modality: PSMA PET/CT | tracer: 18F | view: axial | PET matrix: 200×200
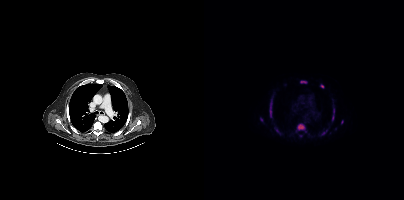
Coordinates are pixels of the whole 404×200 image, on the PET (right) panel. PSMA-avid tumor lesion bounding boxes (x0, y0)-(x1, y1): (296, 123)-(305, 132); (269, 99)-(272, 117); (332, 108)-(334, 120); (300, 81)-(306, 83); (321, 84)-(324, 88); (276, 129)-(280, 134); (322, 130)-(327, 134). Small PSMA-avid foci (2 to 4 PET voxels across) near (center x, center y): (261, 119); (342, 121); (300, 135).